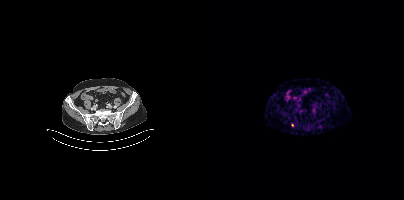
{"modality":"PSMA PET/CT","view":"axial","tracer":"[68Ga]Ga-PSMA-11","image_size":[404,200],"boxes_on":"pet_panel","coord_format":"x0,y0,x1,y1","lesion_bboxes":[],"small_foci_centers":[[292,124]]}